modality: PSMA PET/CT | tracer: 18F-PSMA | view: axial | PET matrix: 256×256
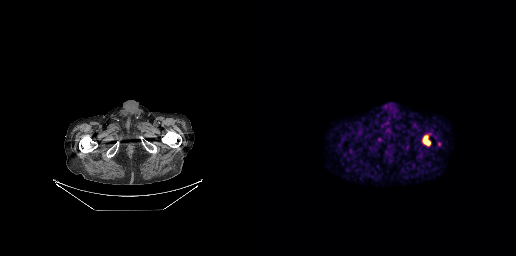
Coordinates are pixels of the whole 516×256 image, on the PET (right) panel. (showing 1 of 2 foci) PSMA-avid tumor lesion bounding box (x1, y1, x2, y2): x1=423 y1=135 x2=430 y2=145.